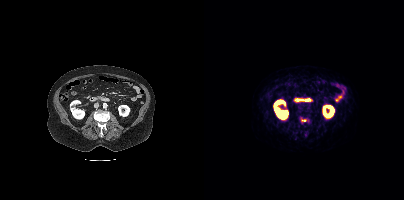
Coordinates are pixels of the whole 404×200 image, on the PET (right) panel. (showing 1 of 2 foci) PSMA-avid tumor lesion bounding box (x0, y0)-(x1, y1): (301, 119)-(306, 121).